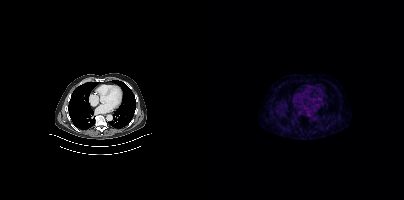
No PSMA-avid tumor lesions on this slice.
modality: PSMA PET/CT | tracer: 68Ga-PSMA | view: axial